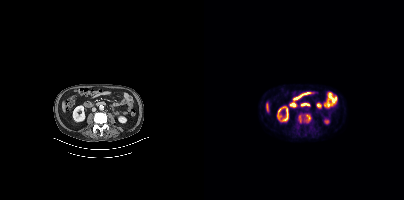
{"modality":"PSMA PET/CT","view":"axial","tracer":"[18F]PSMA-1007","image_size":[404,200],"boxes_on":"pet_panel","coord_format":"x0,y0,x1,y1","lesion_bboxes":[[304,114,311,122],[298,115,301,122]]}